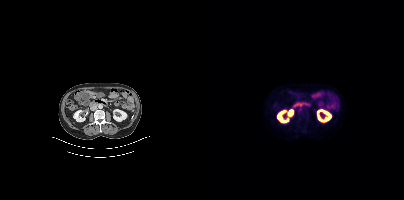
Technique: Left: CT. Right: PSMA PET, same axial level, 18F-PSMA tracer. acquired on Siemens Biograph mCT Flow 20. PET matrix 200×200, 4.1 mm in-plane voxel size.
Findings: No tumor lesions annotated on this slice.